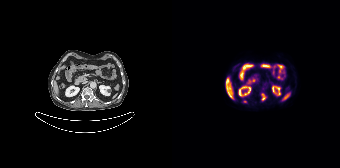
Paired axial CT (left) and PSMA PET (right), 18F tracer. Slice position z = -1306 mm. PET matrix 168×168, 4.1 mm in-plane voxel size. Coordinates are pixels of the whole 340×168 image, on the PET (right) panel. PSMA-avid tumor lesion bounding box (x0, y0)-(x1, y1): (261, 93)-(266, 100). Small PSMA-avid foci (2 to 4 PET voxels across) near (center x, center y): (244, 101); (262, 88).